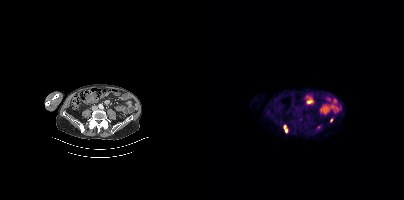
{"modality":"PSMA PET/CT","view":"axial","tracer":"[18F]PSMA-1007","image_size":[404,200],"boxes_on":"pet_panel","coord_format":"x0,y0,x1,y1","lesion_bboxes":[[283,125,287,132]],"small_foci_centers":[[331,119],[318,126]]}